Left: CT. Right: PSMA PET, same axial level, 68Ga-PSMA tracer. Slice position z = 546 mm. PET matrix 200×200, 4.1 mm in-plane voxel size.
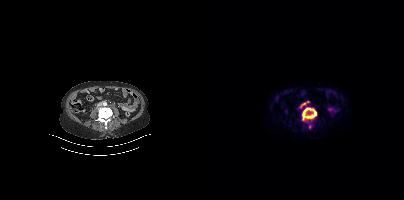
Coordinates are pixels of the whole 404×200 image, on the PET (right) panel. PSMA-avid tumor lesion bounding box (x0, y0)-(x1, y1): (302, 107)-(316, 123). Small PSMA-avid foci (2 to 4 PET voxels across) near (center x, center y): (310, 126) / (301, 106).